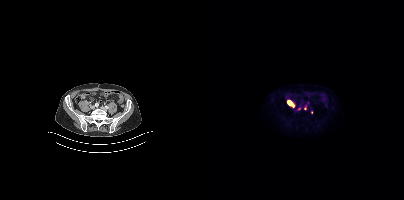
Technique: Left: CT. Right: PSMA PET, same axial level, 18F tracer. slice 115 of 411. PET matrix 200×200, 4.1 mm in-plane voxel size.
Findings: Coordinates are pixels of the whole 404×200 image, on the PET (right) panel. (showing 3 of 4 foci) PSMA-avid tumor lesion bounding box (x0, y0)-(x1, y1): (287, 100)-(294, 107). Small PSMA-avid foci (2 to 4 PET voxels across) near (center x, center y): (311, 112); (304, 108).